modality: PSMA PET/CT | tracer: 18F-PSMA | view: axial | PET matrix: 200×200
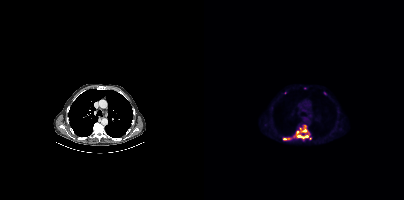
Coordinates are pixels of the whole 404×200 image, on the PET (right) panel. (showing 4 of 5 foci) PSMA-avid tumor lesion bounding boxes (x0,y0,x1,y1): [294,125,308,138]; [283,138,289,139]. Small PSMA-avid foci (2 to 4 PET voxels across) near (center x, center y): (325, 93); (285, 92).